Technique: Two-panel axial: CT | PSMA PET, 68Ga-PSMA tracer. acquired on Siemens Biograph mCT Flow 20. PET matrix 200×200, 4.1 mm in-plane voxel size.
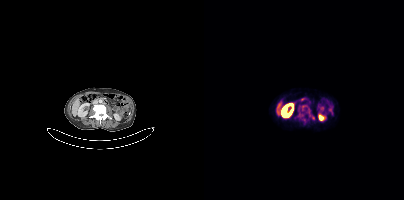
Findings: Coordinates are pixels of the whole 404×200 image, on the PET (right) panel. (showing 3 of 4 foci) Small PSMA-avid foci (2 to 4 PET voxels across) near (center x, center y): (313, 117); (305, 121); (308, 112).